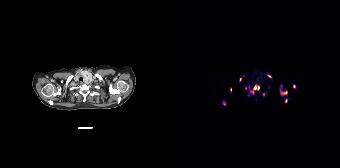
Coordinates are pixels of the whole 340×168 image, on the PET (right) panel. (showing 9 of 10 foci) PSMA-avid tumor lesion bounding boxes (x1, y1, x2, y2): x1=245 y1=84 x2=259 y2=93 / x1=280 y1=85 x2=287 y2=94 / x1=267 y1=74 x2=271 y2=77 / x1=222 y1=101 x2=225 y2=105. Small PSMA-avid foci (2 to 4 PET voxels across) near (center x, center y): (294, 86) / (286, 100) / (230, 89) / (240, 79) / (263, 94). Left: CT. Right: PSMA PET, same axial level, 18F tracer. Slice 133 of 165.